Two-panel axial: CT | PSMA PET, 18F tracer. Acquired on GE Discovery 690. Slice position z = -167 mm.
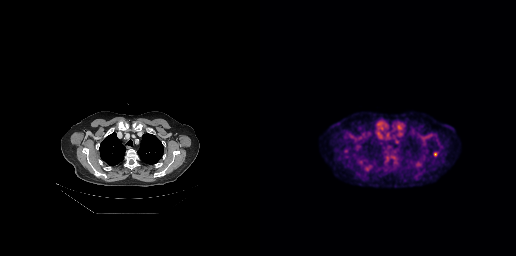
Coordinates are pixels of the whole 516×256 image, on the PET (right) panel. Small PSMA-avid focus (2 to 4 PET voxels across) near (center x, center y): (435, 154).